Left: CT. Right: PSMA PET, same axial level, 18F-PSMA tracer. Acquired on Siemens Biograph mCT Flow 20.
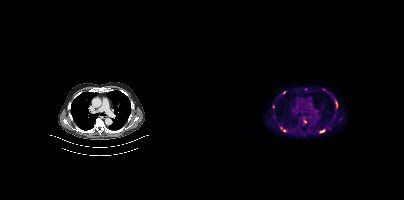
Coordinates are pixels of the whole 404×200 image, on the PET (right) panel. PSMA-avid tumor lesion bounding boxes (partial; 1 more focus not listed):
| # | x0 | y0 | x1 | y1 |
|---|---|---|---|---|
| 1 | 280 | 127 | 286 | 131 |
| 2 | 319 | 129 | 324 | 132 |
| 3 | 336 | 102 | 337 | 106 |
Small PSMA-avid foci (2 to 4 PET voxels across) near (center x, center y): (305, 121); (284, 92); (273, 106).